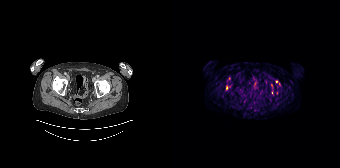
Left: CT. Right: PSMA PET, same axial level, 68Ga tracer. Slice 64 of 195. PET matrix 168×168, 4.1 mm in-plane voxel size. Coordinates are pixels of the whole 340×168 image, on the PET (right) panel. (showing 2 of 4 foci) Small PSMA-avid foci (2 to 4 PET voxels across) near (center x, center y): (226, 87) | (276, 81).